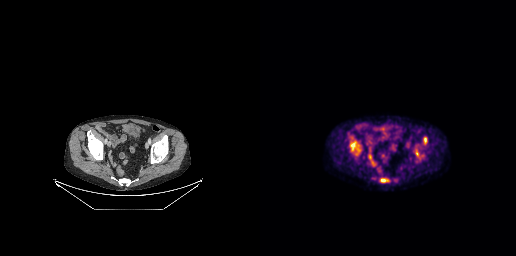
Paired axial CT (left) and PSMA PET (right), 18F-PSMA tracer. Slice 64 of 263. PET matrix 256×256, 2.7 mm in-plane voxel size. Coordinates are pixels of the whole 516×256 image, on the PET (right) panel. (showing 4 of 5 foci) PSMA-avid tumor lesion bounding boxes (x0, y0)-(x1, y1): (349, 137)-(361, 155) / (415, 148)-(423, 157) / (380, 178)-(389, 182) / (423, 137)-(427, 144).